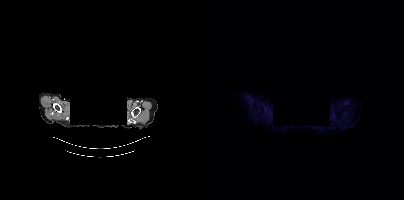
No tumor lesions annotated on this slice.
de-identification: head region blanked (face removed) | modality: PSMA PET/CT | tracer: 18F | view: axial | PET matrix: 200×200